- Paired axial CT (left) and PSMA PET (right), 18F tracer
- slice position z = -1518 mm
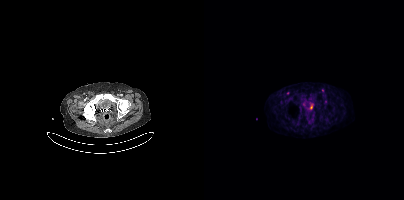
Findings: Coordinates are pixels of the whole 404×200 image, on the PET (right) panel. Small PSMA-avid foci (2 to 4 PET voxels across) near (center x, center y): (288, 93), (322, 90).